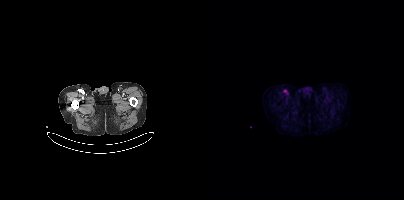
Coordinates are pixels of the whole 404×200 image, on the PET (right) panel. Small PSMA-avid focus (2 to 4 PET voxels across) near (center x, center y): (285, 91).